- Paired axial CT (left) and PSMA PET (right), [18F]PSMA-1007 tracer
- slice 108 of 403
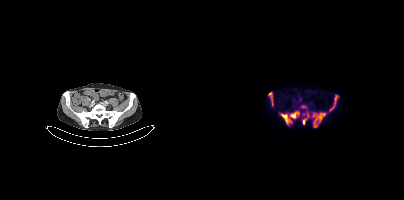
Findings: Coordinates are pixels of the whole 404×200 image, on the PET (right) panel. PSMA-avid tumor lesion bounding boxes (x0, y0)-(x1, y1): (279, 111)-(299, 124) / (311, 112)-(326, 127) / (302, 111)-(309, 124) / (329, 95)-(338, 111) / (268, 92)-(273, 106) / (301, 105)-(306, 108).